Paired axial CT (left) and PSMA PET (right), [18F]PSMA-1007 tracer. PET matrix 200×200, 4.1 mm in-plane voxel size. Facial anatomy redacted by setting a rectangular region of the head to black.
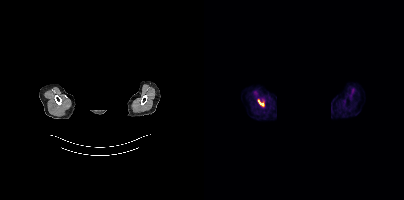
Coordinates are pixels of the whole 404×200 image, on the PET (right) panel. PSMA-avid tumor lesion bounding boxes:
| # | x0 | y0 | x1 | y1 |
|---|---|---|---|---|
| 1 | 258 | 100 | 263 | 105 |